Paired axial CT (left) and PSMA PET (right), 18F tracer. Acquired on Siemens Biograph mCT Flow 20. Slice position z = -1131 mm.
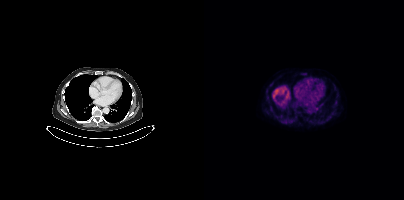
No tumor lesions annotated on this slice.